modality: PSMA PET/CT | tracer: 18F-PSMA | view: axial | PET matrix: 200×200
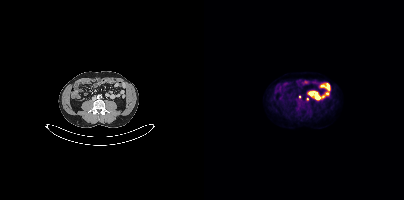
Coordinates are pixels of the whole 404×200 image, on the PET (right) panel. Small PSMA-avid foci (2 to 4 PET voxels across) near (center x, center y): (299, 96) / (307, 98).